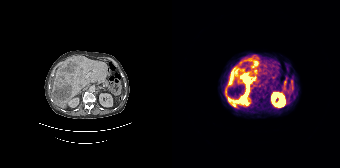
modality: PSMA PET/CT | tracer: 68Ga | view: axial
Coordinates are pixels of the whole 340×168 image, on the PET (right) panel. (showing 3 of 4 foci) PSMA-avid tumor lesion bounding boxes (x0, y0)-(x1, y1): (225, 67)-(254, 106); (250, 55)-(259, 75); (244, 58)-(248, 61).